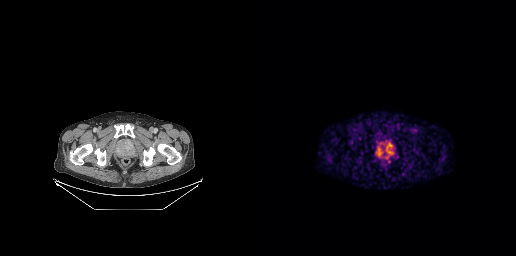
Coordinates are pixels of the whole 516×256 image, on the PET (right) panel. PSMA-avid tumor lesion bounding box (x0, y0)-(x1, y1): (375, 140)-(394, 159).